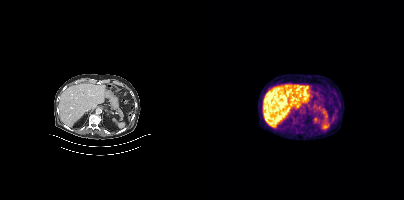
No PSMA-avid tumor lesions on this slice. Two-panel axial: CT | PSMA PET, 18F tracer. PET matrix 200×200, 4.1 mm in-plane voxel size.